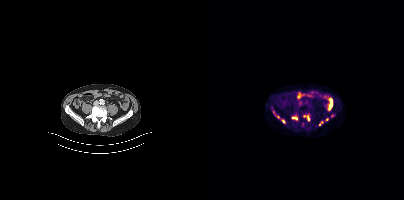
Coordinates are pixels of the whole 404×200 image, on the PET (right) panel. (showing 6 of 9 foci) PSMA-avid tumor lesion bounding boxes (x1, y1, x2, y2): x1=292 y1=117 x2=297 y2=119 | x1=307 y1=115 x2=309 y2=120. Small PSMA-avid foci (2 to 4 PET voxels across) near (center x, center y): (284, 122) | (319, 124) | (304, 115) | (326, 119).